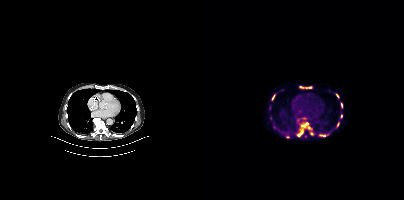
Two-panel axial: CT | PSMA PET, 18F tracer. Acquired on Siemens Biograph mCT Flow 20.
Coordinates are pixels of the whole 404×200 image, on the PET (right) panel. PSMA-avid tumor lesion bounding boxes (partial; 1 more focus not listed):
| # | x0 | y0 | x1 | y1 |
|---|---|---|---|---|
| 1 | 296 | 122 | 312 | 136 |
| 2 | 299 | 85 | 312 | 89 |
| 3 | 319 | 134 | 328 | 136 |
| 4 | 271 | 94 | 275 | 100 |
| 5 | 335 | 93 | 339 | 98 |
| 6 | 340 | 102 | 343 | 108 |
| 7 | 340 | 114 | 342 | 118 |
| 8 | 336 | 122 | 339 | 126 |
Small PSMA-avid focus (2 to 4 PET voxels across) near (center x, center y): (311, 133).